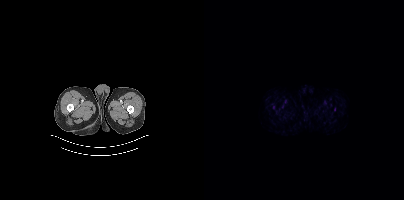
No tumor lesions annotated on this slice.